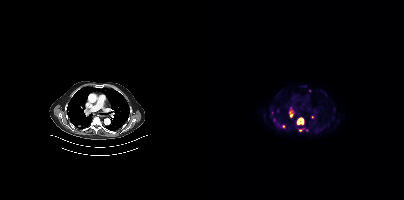
Coordinates are pixels of the whole 404×200 image, on the PET (right) panel. PSMA-avid tumor lesion bounding boxes (x0, y0)-(x1, y1): (297, 118)-(303, 124) | (290, 110)-(292, 116). Small PSMA-avid foci (2 to 4 PET voxels across) near (center x, center y): (283, 126) | (300, 130) | (273, 119) | (309, 90) | (272, 112) | (312, 116).